- Paired axial CT (left) and PSMA PET (right), 18F-PSMA tracer
- slice 229 of 413
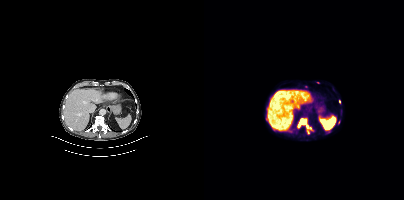
Findings: Coordinates are pixels of the whole 404×200 image, on the PET (right) panel. (showing 3 of 5 foci) PSMA-avid tumor lesion bounding box (x1, y1, x2, y2): x1=298 y1=118 x2=312 y2=133. Small PSMA-avid foci (2 to 4 PET voxels across) near (center x, center y): (339, 101) | (318, 82).